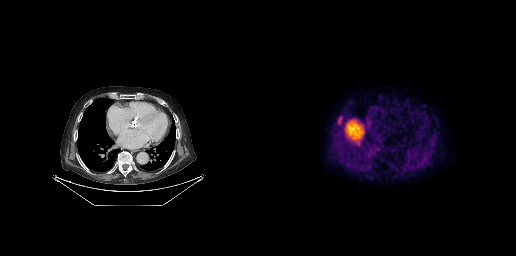
Findings: Coordinates are pixels of the whole 516×256 image, on the PET (right) panel. PSMA-avid tumor lesion bounding box (x0, y0)-(x1, y1): (338, 117)-(341, 123).
- Two-panel axial: CT | PSMA PET, 18F-PSMA tracer